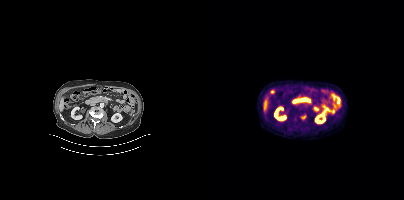
Coordinates are pixels of the whole 404×200 image, on the PET (right) panel. Small PSMA-avid focus (2 to 4 PET voxels across) near (center x, center y): (303, 117). Paired axial CT (left) and PSMA PET (right), 18F-PSMA tracer. Slice position z = -1324 mm. PET matrix 200×200, 4.1 mm in-plane voxel size.